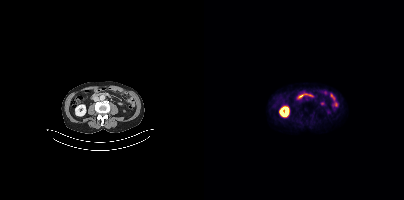
Paired axial CT (left) and PSMA PET (right), 18F-PSMA tracer. PET matrix 200×200, 4.1 mm in-plane voxel size. Negative for PSMA-avid disease on this slice.